A rectangle over the head was blacked out to remove identifiable facial features. Two-panel axial: CT | PSMA PET, [18F]PSMA-1007 tracer. PET matrix 200×200, 4.1 mm in-plane voxel size.
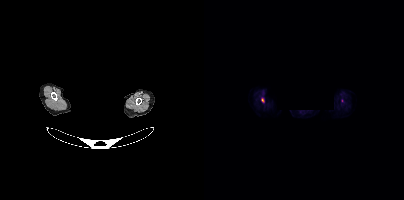
Coordinates are pixels of the whole 404×200 image, on the PET (right) panel. PSMA-avid tumor lesion bounding boxes:
| # | x0 | y0 | x1 | y1 |
|---|---|---|---|---|
| 1 | 261 | 98 | 264 | 102 |